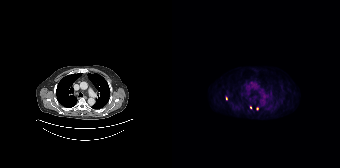
{"modality":"PSMA PET/CT","view":"axial","tracer":"[18F]PSMA-1007","image_size":[340,168],"boxes_on":"pet_panel","coord_format":"x0,y0,x1,y1","partial":true,"lesion_bboxes":[],"small_foci_centers":[[226,98],[250,107]]}